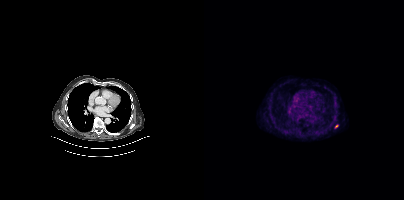
Coordinates are pixels of the whole 404×200 image, on the PET (right) panel. Small PSMA-avid focus (2 to 4 PET voxels across) near (center x, center y): (336, 125).